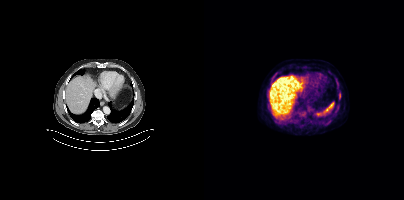
Findings: Coordinates are pixels of the whole 404×200 image, on the PET (right) panel. (showing 1 of 2 foci) PSMA-avid tumor lesion bounding box (x0, y0)-(x1, y1): (339, 92)-(340, 99).
- Two-panel axial: CT | PSMA PET, 18F tracer
- acquired on Siemens Biograph mCT Flow 20
- PET matrix 200×200, 4.1 mm in-plane voxel size